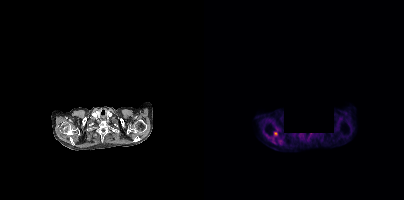
A rectangular region was set to black for de-identification. Paired axial CT (left) and PSMA PET (right), 18F-PSMA tracer. Slice 326 of 389. PET matrix 200×200, 4.1 mm in-plane voxel size. Coordinates are pixels of the whole 404×200 image, on the PET (right) panel. Small PSMA-avid focus (2 to 4 PET voxels across) near (center x, center y): (275, 133).